Technique: Paired axial CT (left) and PSMA PET (right), 68Ga-PSMA tracer. slice position z = -1256 mm. PET matrix 200×200, 4.1 mm in-plane voxel size.
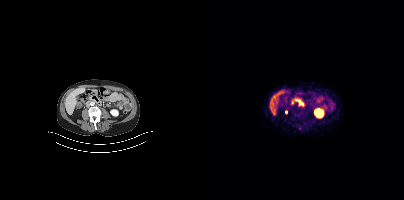
Findings: Coordinates are pixels of the whole 404×200 image, on the PET (right) panel. (showing 1 of 2 foci) Small PSMA-avid focus (2 to 4 PET voxels across) near (center x, center y): (292, 102).